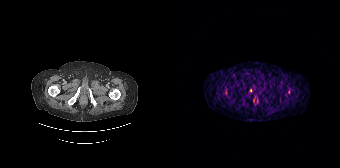
Paired axial CT (left) and PSMA PET (right), 68Ga-PSMA tracer. Coordinates are pixels of the whole 340×168 image, on the PET (right) panel. Small PSMA-avid focus (2 to 4 PET voxels across) near (center x, center y): (250, 90).